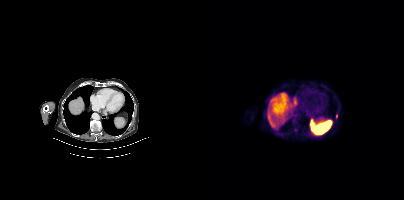
{"modality":"PSMA PET/CT","view":"axial","tracer":"[18F]PSMA-1007","image_size":[404,200],"boxes_on":"pet_panel","coord_format":"x0,y0,x1,y1","lesion_bboxes":[[336,114,337,118]],"small_foci_centers":[[295,129]]}